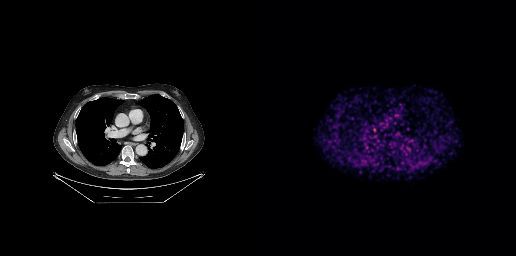
Left: CT. Right: PSMA PET, same axial level, 68Ga-PSMA tracer. PET matrix 256×256, 2.7 mm in-plane voxel size. Negative for PSMA-avid disease on this slice.